- Two-panel axial: CT | PSMA PET, 18F-PSMA tracer
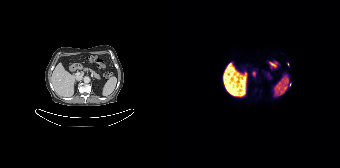
Findings: Only PSMA-avid lesion pieces thinner than 2 PET voxels on this slice (not listed).